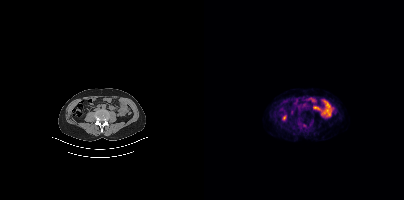
Findings: No PSMA-avid tumor lesions on this slice.
Technique: Paired axial CT (left) and PSMA PET (right), 68Ga tracer. slice 146 of 409.